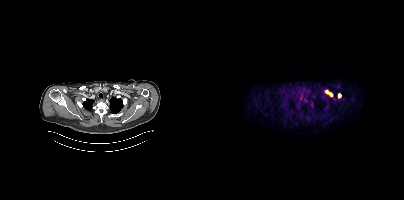
{"modality":"PSMA PET/CT","view":"axial","tracer":"68Ga","image_size":[404,200],"boxes_on":"pet_panel","coord_format":"x0,y0,x1,y1","lesion_bboxes":[[325,90,332,96]],"small_foci_centers":[[339,95]]}